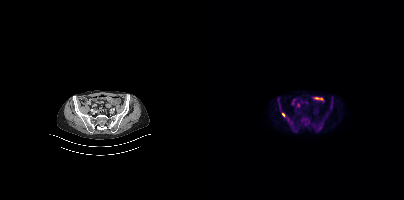
Two-panel axial: CT | PSMA PET, 18F tracer. Acquired on Siemens Biograph mCT Flow 20. Slice 110 of 401. Coordinates are pixels of the whole 404×200 image, on the PET (right) panel. Small PSMA-avid focus (2 to 4 PET voxels across) near (center x, center y): (283, 114).